modality: PSMA PET/CT | tracer: [18F]PSMA-1007 | view: axial | PET matrix: 200×200
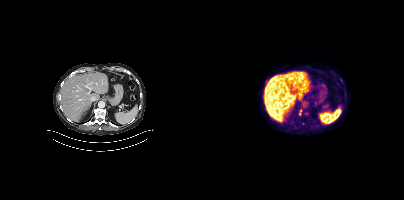
Coordinates are pixels of the whole 404×200 image, on the PET (right) panel. Small PSMA-avid foci (2 to 4 PET voxels across) near (center x, center y): (300, 110); (299, 113).